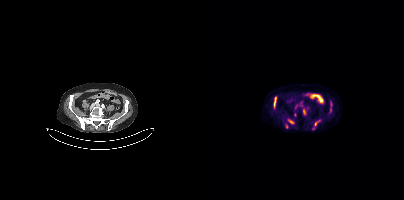
Two-panel axial: CT | PSMA PET, 18F-PSMA tracer. Acquired on Siemens Biograph mCT Flow 20. PET matrix 200×200, 4.1 mm in-plane voxel size.
Coordinates are pixels of the whole 404×200 image, on the PET (right) panel. PSMA-avid tumor lesion bounding boxes (partial; 2 more foci not listed):
| # | x0 | y0 | x1 | y1 |
|---|---|---|---|---|
| 1 | 273 | 97 | 276 | 108 |
| 2 | 288 | 120 | 293 | 123 |
| 3 | 315 | 121 | 318 | 125 |
Small PSMA-avid focus (2 to 4 PET voxels across) near (center x, center y): (286, 126).